Paired axial CT (left) and PSMA PET (right), 18F-PSMA tracer. Slice 355 of 454. PET matrix 200×200, 4.1 mm in-plane voxel size.
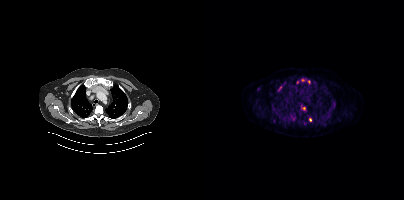
Coordinates are pixels of the whole 404×200 image, on the PET (right) panel. PSMA-avid tumor lesion bounding boxes (x0, y0)-(x1, y1): (288, 113)-(296, 122) / (301, 117)-(311, 124) / (301, 105)-(305, 110) / (278, 85)-(282, 90) / (328, 111)-(331, 116) / (301, 78)-(305, 81) / (331, 105)-(334, 109) / (307, 80)-(310, 84). Small PSMA-avid foci (2 to 4 PET voxels across) near (center x, center y): (333, 101) / (277, 114).